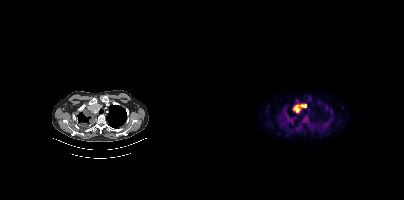
Coordinates are pixels of the whole 404×200 image, on the PET (right) panel. PSMA-avid tumor lesion bounding boxes (partial; 1 more focus not listed):
| # | x0 | y0 | x1 | y1 |
|---|---|---|---|---|
| 1 | 292 | 104 | 306 | 113 |
| 2 | 283 | 108 | 293 | 122 |
Small PSMA-avid focus (2 to 4 PET voxels across) near (center x, center y): (305, 119).
Paired axial CT (left) and PSMA PET (right), [18F]PSMA-1007 tracer. Slice position z = -1030 mm.